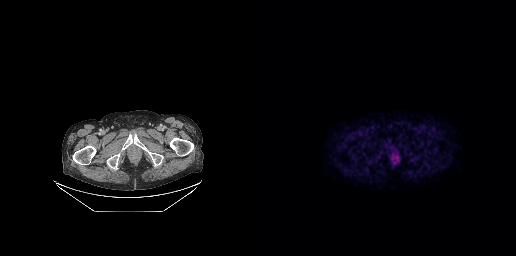
- Paired axial CT (left) and PSMA PET (right), 18F tracer
- acquired on GE Discovery 690
- slice position z = -758 mm
Findings: Negative for PSMA-avid disease on this slice.